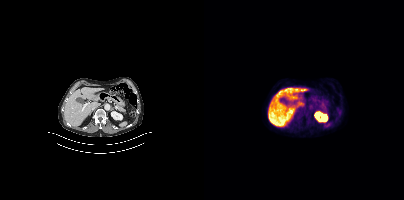
- Left: CT. Right: PSMA PET, same axial level, 18F tracer
- slice position z = -1179 mm
Findings: Negative for PSMA-avid disease on this slice.